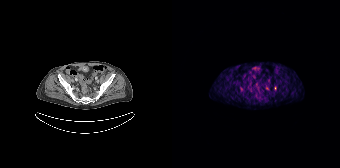
Coordinates are pixels of the whole 340×168 image, on the PET (right) panel. (showing 1 of 3 foci) Small PSMA-avid focus (2 to 4 PET voxels across) near (center x, center y): (275, 88).